- Paired axial CT (left) and PSMA PET (right), [18F]PSMA-1007 tracer
- slice position z = -868 mm
- a rectangular block over the head has been blanked out for de-identification
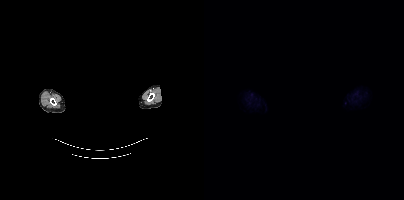
Findings: Negative for PSMA-avid disease on this slice.